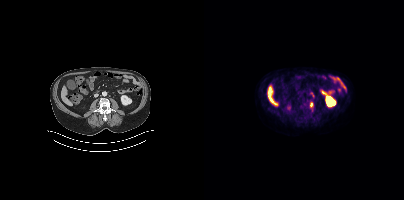
Left: CT. Right: PSMA PET, same axial level, 18F-PSMA tracer. Slice position z = -1264 mm. Coordinates are pixels of the whole 404×200 image, on the PET (right) panel. PSMA-avid tumor lesion bounding box (x0,y0,x1,y1): [310,102,312,106]. Small PSMA-avid focus (2 to 4 PET voxels across) near (center x, center y): (311, 93).